- Two-panel axial: CT | PSMA PET, 18F-PSMA tracer
- acquired on Siemens Biograph mCT Flow 20
- slice position z = -1234 mm
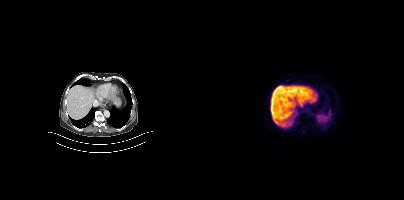
Findings: No tumor lesions annotated on this slice.